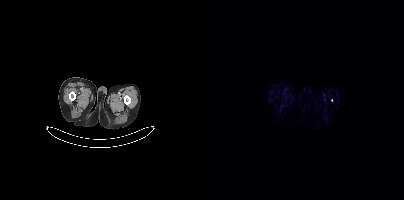
Coordinates are pixels of the whole 404×200 image, on the PET (right) panel. Small PSMA-avid focus (2 to 4 PET voxels across) near (center x, center y): (331, 100).